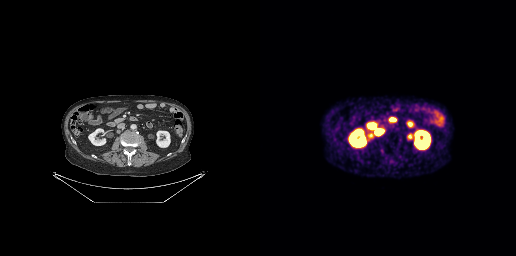
Paired axial CT (left) and PSMA PET (right), 68Ga-PSMA tracer. Acquired on GE Discovery 690. PET matrix 256×256, 2.7 mm in-plane voxel size.
Coordinates are pixels of the whole 516×256 image, on the PET (right) panel. PSMA-avid tumor lesion bounding boxes:
| # | x0 | y0 | x1 | y1 |
|---|---|---|---|---|
| 1 | 376 | 130 | 381 | 134 |